Paired axial CT (left) and PSMA PET (right), 18F-PSMA tracer.
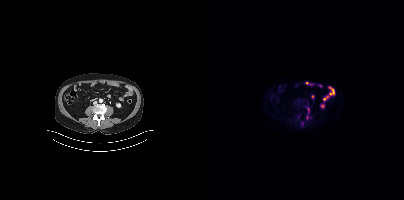
Coordinates are pixels of the whole 404×200 image, on the PET (right) panel. (showing 1 of 2 foci) Small PSMA-avid focus (2 to 4 PET voxels across) near (center x, center y): (308, 109).